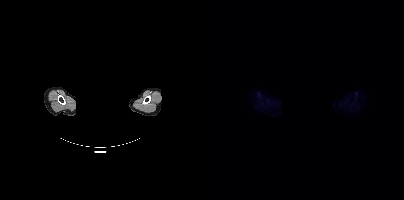
Findings: No PSMA-avid tumor lesions on this slice.
- a rectangle over the head was blacked out to remove identifiable facial features
- Left: CT. Right: PSMA PET, same axial level, 18F tracer
- acquired on Siemens Biograph mCT Flow 20
- PET matrix 200×200, 4.1 mm in-plane voxel size